modality: PSMA PET/CT | tracer: 18F | view: axial
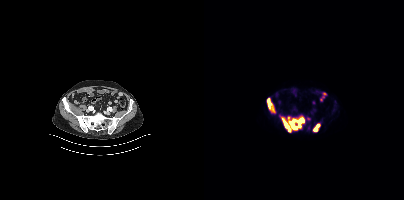
Coordinates are pixels of the whole 404×200 image, on the PET (right) panel. PSMA-avid tumor lesion bounding boxes (x0,y0,x1,y1): [280,116,304,132]; [267,98,274,112]; [313,124,319,131].